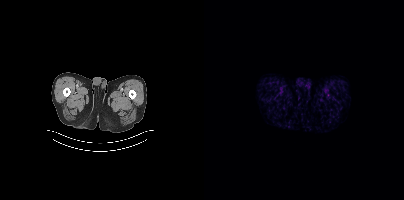
Findings: No tumor lesions annotated on this slice.
- Paired axial CT (left) and PSMA PET (right), 68Ga-PSMA tracer
- acquired on Siemens Biograph mCT Flow 20
- slice position z = -1616 mm